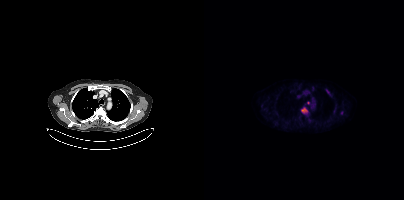
Coordinates are pixels of the whole 404×200 image, on the PET (right) panel. (showing 2 of 3 foci) PSMA-avid tumor lesion bounding box (x1, y1, x2, y2): x1=301 y1=108 x2=307 y2=112. Small PSMA-avid focus (2 to 4 PET voxels across) near (center x, center y): (308, 103).